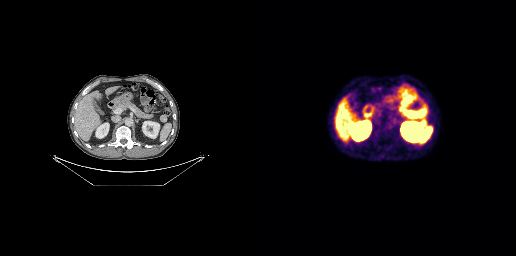
{"modality":"PSMA PET/CT","view":"axial","tracer":"68Ga","image_size":[516,256],"boxes_on":"pet_panel","coord_format":"x0,y0,x1,y1","lesion_bboxes":[[421,119,427,124]]}